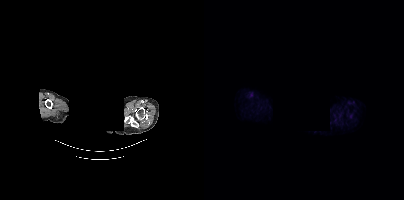
{"modality":"PSMA PET/CT","view":"axial","tracer":"18F","image_size":[404,200],"boxes_on":"pet_panel","coord_format":"x0,y0,x1,y1","deidentification":"head region blacked out before release","psma_avid_lesions":false}